Two-panel axial: CT | PSMA PET, 18F tracer. Acquired on Siemens Biograph mCT Flow 20. Slice position z = -1604 mm. PET matrix 200×200, 4.1 mm in-plane voxel size.
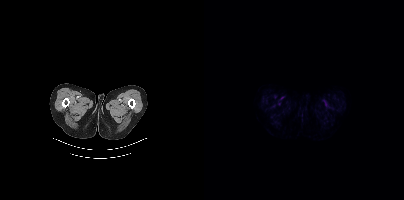
Negative for PSMA-avid disease on this slice.